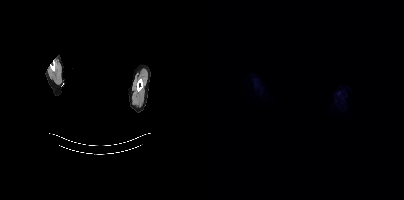
{"modality":"PSMA PET/CT","view":"axial","tracer":"18F","image_size":[404,200],"boxes_on":"pet_panel","coord_format":"x0,y0,x1,y1","de-identification":"facial region redacted","psma_avid_lesions":false}